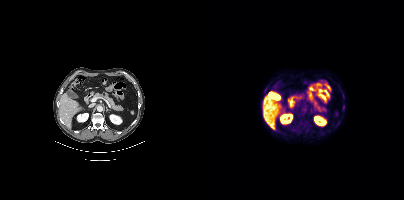
{"modality":"PSMA PET/CT","view":"axial","tracer":"[18F]PSMA-1007","image_size":[404,200],"boxes_on":"pet_panel","coord_format":"x0,y0,x1,y1","lesion_bboxes":[],"small_foci_centers":[[265,89]]}